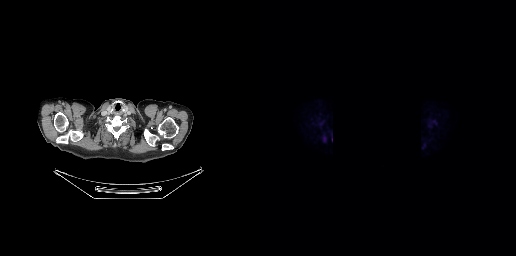
deidentification: rectangular block set to black | modality: PSMA PET/CT | tracer: 18F | view: axial | PET matrix: 256×256
Coordinates are pixels of the whole 516×256 image, on the PET (right) panel. Small PSMA-avid focus (2 to 4 PET voxels across) near (center x, center y): (324, 138).